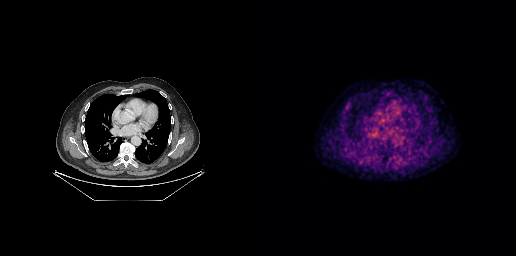
Negative for PSMA-avid disease on this slice.